Left: CT. Right: PSMA PET, same axial level, [68Ga]Ga-PSMA-11 tracer.
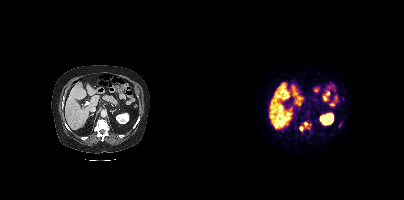
Coordinates are pixels of the whole 404×200 image, on the PET (right) panel. PSMA-avid tumor lesion bounding boxes:
| # | x0 | y0 | x1 | y1 |
|---|---|---|---|---|
| 1 | 299 | 122 | 310 | 129 |